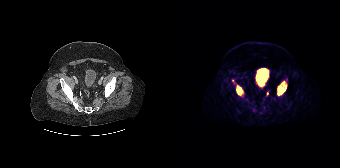
Coordinates are pixels of the whole 340×168 image, on the PET (right) panel. (showing 2 of 5 foci) PSMA-avid tumor lesion bounding boxes (x0,y0,x1,y1): [277,81,286,95] [236,85,243,95]. Paired axial CT (left) and PSMA PET (right), 68Ga-PSMA tracer. Acquired on Siemens Biograph 64-4R TruePoint. PET matrix 168×168, 4.1 mm in-plane voxel size.